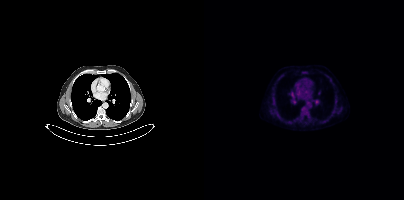
modality: PSMA PET/CT | tracer: 18F-PSMA | view: axial | PET matrix: 200×200
No PSMA-avid tumor lesions on this slice.